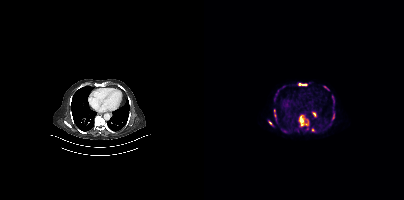
Paired axial CT (left) and PSMA PET (right), [68Ga]Ga-PSMA-11 tracer. Acquired on Siemens Biograph mCT Flow 20. PET matrix 200×200, 4.1 mm in-plane voxel size.
Coordinates are pixels of the whole 404×200 image, on the PET (right) panel. PSMA-avid tumor lesion bounding boxes (partial; 1 more focus not listed):
| # | x0 | y0 | x1 | y1 |
|---|---|---|---|---|
| 1 | 299 | 116 | 308 | 126 |
| 2 | 299 | 83 | 306 | 85 |
| 3 | 332 | 114 | 334 | 118 |
| 4 | 325 | 87 | 329 | 90 |
Small PSMA-avid foci (2 to 4 PET voxels across) near (center x, center y): (313, 130); (275, 115); (270, 122); (274, 111); (282, 129); (274, 100).